Paired axial CT (left) and PSMA PET (right), 18F-PSMA tracer. Slice 307 of 440.
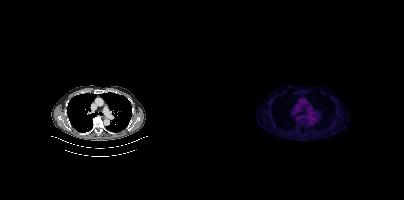
No tumor lesions annotated on this slice.